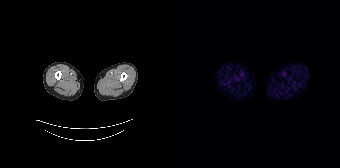
Negative for PSMA-avid disease on this slice.